Left: CT. Right: PSMA PET, same axial level, 18F-PSMA tracer. PET matrix 256×256, 2.7 mm in-plane voxel size.
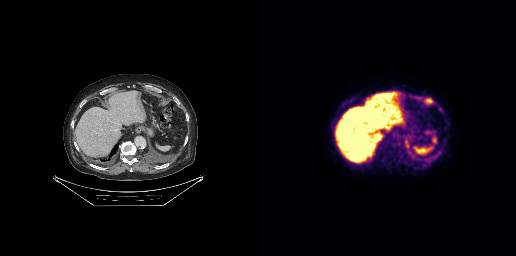
Coordinates are pixels of the whole 516×256 image, on the PET (right) panel. PSMA-avid tumor lesion bounding boxes (partial; 1 more focus not listed):
| # | x0 | y0 | x1 | y1 |
|---|---|---|---|---|
| 1 | 430 | 152 | 439 | 161 |
| 2 | 424 | 97 | 433 | 104 |
| 3 | 416 | 97 | 421 | 98 |
Small PSMA-avid focus (2 to 4 PET voxels across) near (center x, center y): (426, 160).